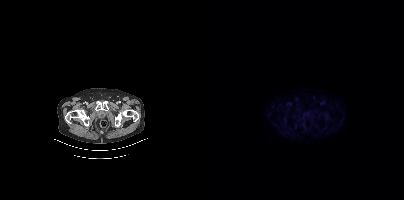
modality: PSMA PET/CT | tracer: 18F-PSMA | view: axial
No PSMA-avid tumor lesions on this slice.